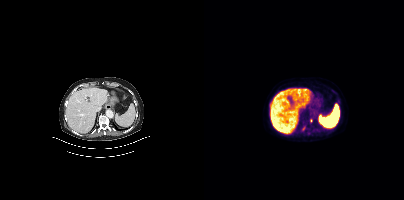
- Paired axial CT (left) and PSMA PET (right), 18F tracer
- acquired on Siemens Biograph mCT Flow 20
- PET matrix 200×200, 4.1 mm in-plane voxel size
Findings: Coordinates are pixels of the whole 404×200 image, on the PET (right) panel. (showing 1 of 2 foci) Small PSMA-avid focus (2 to 4 PET voxels across) near (center x, center y): (310, 120).